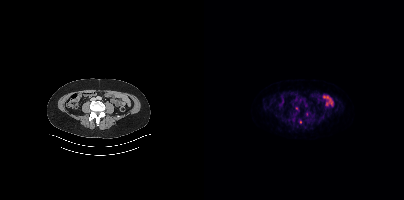
modality: PSMA PET/CT | tracer: [18F]PSMA-1007 | view: axial | PET matrix: 200×200
Coordinates are pixels of the whole 404×200 image, on the PET (right) panel. (showing 1 of 2 foci) Small PSMA-avid focus (2 to 4 PET voxels across) near (center x, center y): (326, 103).